modality: PSMA PET/CT | tracer: 18F | view: axial
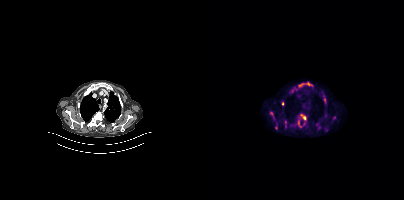
Coordinates are pixels of the whole 404×200 image, on the PET (right) panel. (showing 8 of 10 foci) PSMA-avid tumor lesion bounding boxes (x1, y1, x2, y2): x1=297 y1=113 x2=306 y2=127 | x1=299 y1=82 x2=312 y2=87 | x1=323 y1=94 x2=326 y2=103 | x1=290 y1=87 x2=297 y2=92. Small PSMA-avid foci (2 to 4 PET voxels across) near (center x, center y): (282, 103) | (276, 127) | (271, 113) | (285, 121).